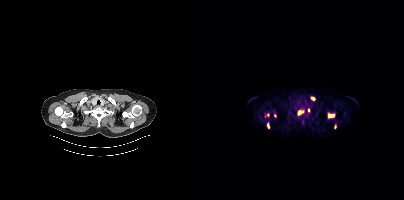
modality: PSMA PET/CT | tracer: [18F]PSMA-1007 | view: axial | PET matrix: 200×200
Coordinates are pixels of the whole 404×200 image, on the PET (right) panel. PSMA-avid tumor lesion bounding boxes (x1, y1, x2, y2): x1=328 y1=113 x2=335 y2=118; x1=298 y1=110 x2=303 y2=115; x1=310 y1=96 x2=315 y2=100; x1=267 y1=123 x2=269 y2=128; x1=308 y1=108 x2=309 y2=112. Small PSMA-avid foci (2 to 4 PET voxels across) near (center x, center y): (267, 115); (335, 126); (274, 115).